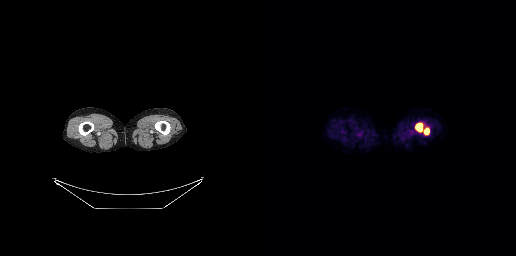
Technique: Left: CT. Right: PSMA PET, same axial level, [18F]PSMA-1007 tracer. PET matrix 256×256, 2.7 mm in-plane voxel size.
Findings: Coordinates are pixels of the whole 516×256 image, on the PET (right) panel. PSMA-avid tumor lesion bounding boxes (x0, y0)-(x1, y1): (415, 123)-(422, 132) / (424, 128)-(429, 134).